Two-panel axial: CT | PSMA PET, [18F]PSMA-1007 tracer. Acquired on GE Discovery 690. PET matrix 256×256, 2.7 mm in-plane voxel size.
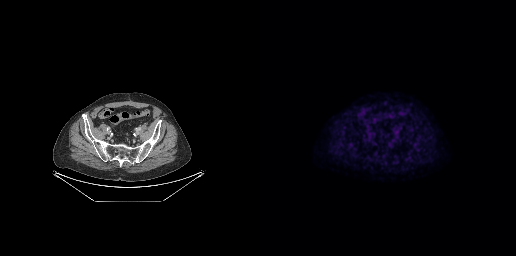
No PSMA-avid tumor lesions on this slice.